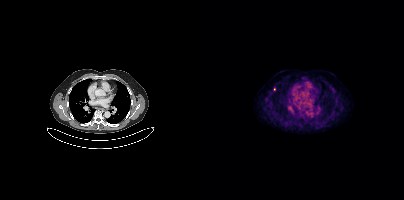
Paired axial CT (left) and PSMA PET (right), [18F]PSMA-1007 tracer. Slice position z = -1136 mm. PET matrix 200×200, 4.1 mm in-plane voxel size. Only PSMA-avid lesion pieces thinner than 2 PET voxels on this slice (not listed).